Left: CT. Right: PSMA PET, same axial level, 68Ga-PSMA tracer. Acquired on GE Discovery 690. PET matrix 256×256, 2.7 mm in-plane voxel size.
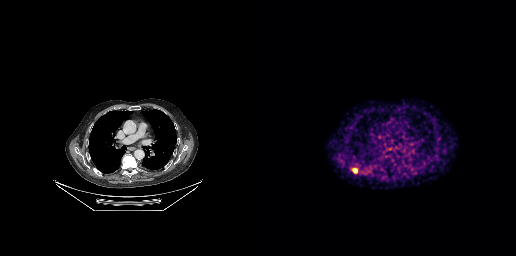
Coordinates are pixels of the whole 516×256 image, on the PET (right) panel. PSMA-avid tumor lesion bounding box (x0,y0,x1,y1): [352,168,357,173]. Small PSMA-avid foci (2 to 4 PET voxels across) near (center x, center y): (391, 149), (436, 148).